modality: PSMA PET/CT | tracer: 18F | view: axial
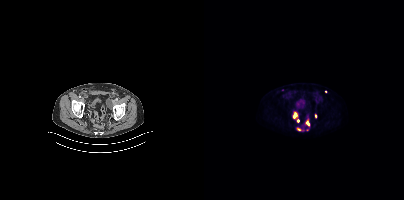
Coordinates are pixels of the whole 404×200 image, on the PET (right) panel. PSMA-avid tumor lesion bounding boxes (x1, y1, x2, y2): x1=293 y1=112 x2=297 y2=118 | x1=305 y1=119 x2=309 y2=126 | x1=297 y1=128 x2=301 y2=130. Small PSMA-avid foci (2 to 4 PET voxels across) near (center x, center y): (298, 120) | (315, 116) | (325, 91).